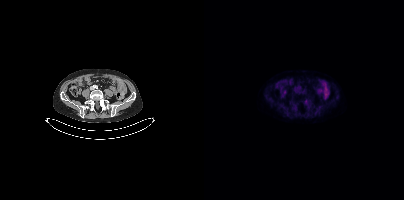
{"modality":"PSMA PET/CT","view":"axial","tracer":"[18F]PSMA-1007","image_size":[404,200],"boxes_on":"pet_panel","coord_format":"x0,y0,x1,y1","psma_avid_lesions":false}